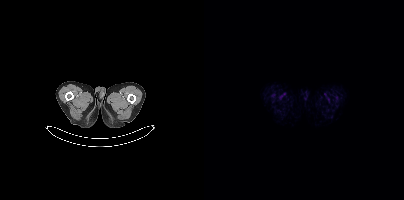
Negative for PSMA-avid disease on this slice.